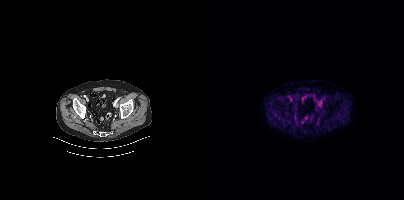
No PSMA-avid tumor lesions on this slice.